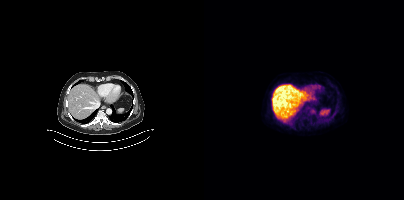
Findings: This slice has no annotated PSMA-avid lesion.
Technique: Left: CT. Right: PSMA PET, same axial level, 18F tracer. acquired on Siemens Biograph mCT Flow 20.